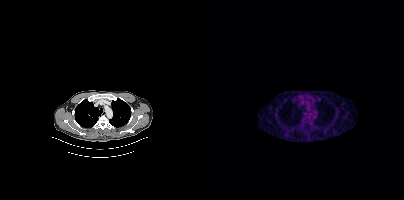
Paired axial CT (left) and PSMA PET (right), [18F]PSMA-1007 tracer. This slice has no annotated PSMA-avid lesion.